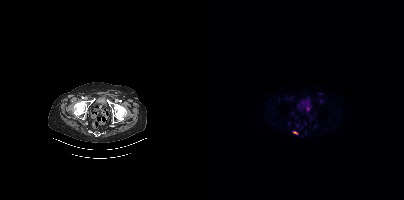
{"modality":"PSMA PET/CT","view":"axial","tracer":"[18F]PSMA-1007","image_size":[404,200],"boxes_on":"pet_panel","coord_format":"x0,y0,x1,y1","lesion_bboxes":[[293,131,298,134]],"small_foci_centers":[[307,108]]}